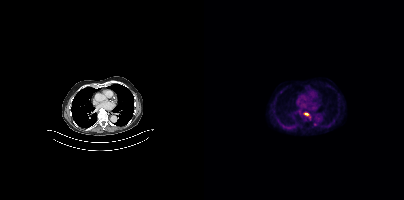
Coordinates are pixels of the whole 404×200 image, on the PET (right) panel. PSMA-avid tumor lesion bounding box (x0, y0)-(x1, y1): (304, 112)-(308, 115).